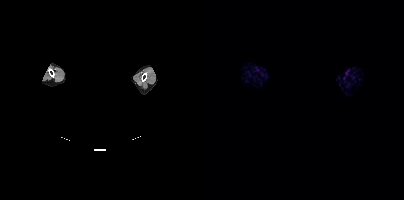
Any black rectangle over the head is a privacy mask, not anatomy. Two-panel axial: CT | PSMA PET, [18F]PSMA-1007 tracer. Slice position z = -134 mm. This slice has no annotated PSMA-avid lesion.